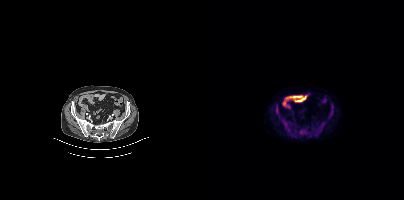
{"modality":"PSMA PET/CT","view":"axial","tracer":"18F-PSMA","image_size":[404,200],"boxes_on":"pet_panel","coord_format":"x0,y0,x1,y1","partial":true,"lesion_bboxes":[[299,129,308,134],[329,105,333,117],[282,119,287,127],[276,105,278,114]]}